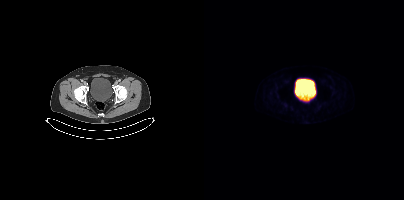
Negative for PSMA-avid disease on this slice. Two-panel axial: CT | PSMA PET, 68Ga-PSMA tracer. Slice position z = -1740 mm. PET matrix 200×200, 4.1 mm in-plane voxel size.